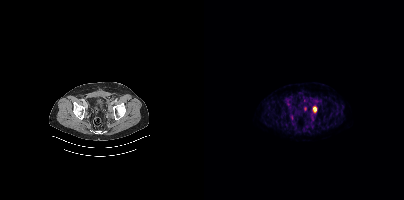
Technique: Left: CT. Right: PSMA PET, same axial level, [18F]PSMA-1007 tracer. acquired on Siemens Biograph mCT Flow 20. slice 86 of 417. PET matrix 200×200, 4.1 mm in-plane voxel size.
Findings: Coordinates are pixels of the whole 404×200 image, on the PET (right) panel. PSMA-avid tumor lesion bounding box (x0,y0,x1,y1): [312,106,317,112].